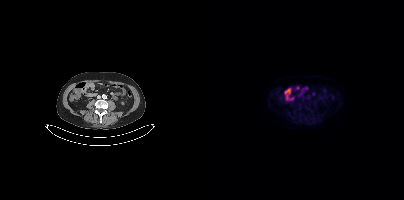
Negative for PSMA-avid disease on this slice.